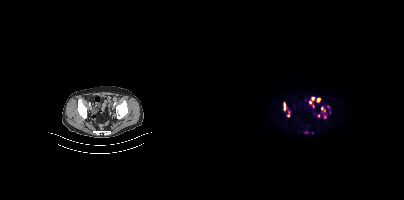
{"modality":"PSMA PET/CT","view":"axial","tracer":"18F","image_size":[404,200],"boxes_on":"pet_panel","coord_format":"x0,y0,x1,y1","partial":true,"lesion_bboxes":[[283,102,285,111],[287,111,290,116]],"small_foci_centers":[[312,98],[318,100],[310,102],[321,108]]}